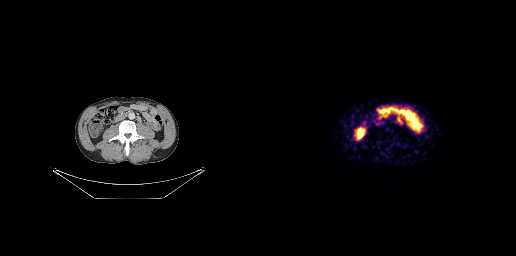
Coordinates are pixels of the whole 516×256 image, on the PET (right) panel. Small PSMA-avid focus (2 to 4 PET voxels across) near (center x, center y): (377, 123). Two-panel axial: CT | PSMA PET, [68Ga]Ga-PSMA-11 tracer. Acquired on GE Discovery 690.